Technique: Two-panel axial: CT | PSMA PET, 18F-PSMA tracer. PET matrix 200×200, 4.1 mm in-plane voxel size.
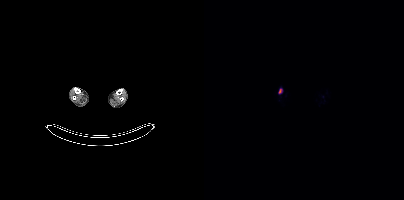
Findings: Coordinates are pixels of the whole 404×200 image, on the PET (right) panel. Small PSMA-avid focus (2 to 4 PET voxels across) near (center x, center y): (280, 90).